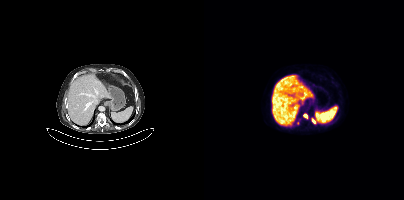
Left: CT. Right: PSMA PET, same axial level, 18F tracer. Acquired on Siemens Biograph mCT Flow 20. Slice position z = 250 mm. PET matrix 200×200, 4.1 mm in-plane voxel size. Coordinates are pixels of the whole 404×200 image, on the PET (right) panel. PSMA-avid tumor lesion bounding box (x0, y0)-(x1, y1): (312, 118)-(315, 123). Small PSMA-avid foci (2 to 4 PET voxels across) near (center x, center y): (305, 115); (298, 123).